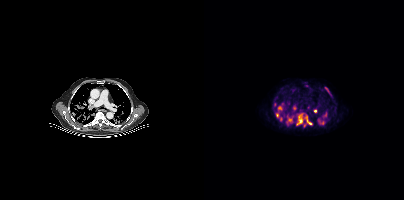
Coordinates are pixels of the whole 404×200 image, on the PET (right) panel. (showing 11 of 13 foci) PSMA-avid tumor lesion bounding boxes (x0, y0)-(x1, y1): (296, 114)-(302, 125) / (306, 116)-(312, 124) / (278, 106)-(282, 110) / (276, 113)-(278, 117) / (325, 87)-(329, 93) / (288, 118)-(292, 121). Small PSMA-avid foci (2 to 4 PET voxels across) near (center x, center y): (304, 124) / (315, 111) / (281, 118) / (322, 123) / (325, 114).